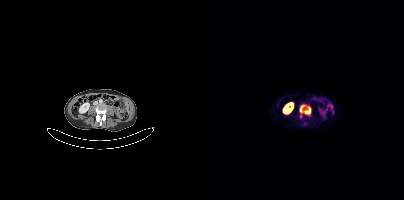
Technique: Paired axial CT (left) and PSMA PET (right), 68Ga tracer. acquired on Siemens Biograph mCT Flow 20. slice 138 of 393.
Findings: Coordinates are pixels of the whole 404×200 image, on the PET (right) panel. PSMA-avid tumor lesion bounding boxes (x0, y0)-(x1, y1): (304, 107)-(310, 114) / (300, 105)-(304, 112). Small PSMA-avid focus (2 to 4 PET voxels across) near (center x, center y): (305, 123).